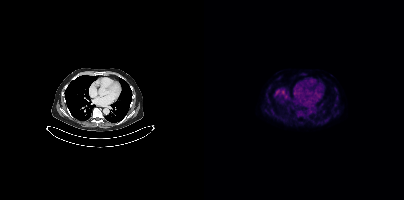
{"image_size":[404,200],"boxes_on":"pet_panel","coord_format":"x0,y0,x1,y1","psma_avid_lesions":false,"modality":"PSMA PET/CT","view":"axial","tracer":"18F"}